modality: PSMA PET/CT | tracer: 18F-PSMA | view: axial
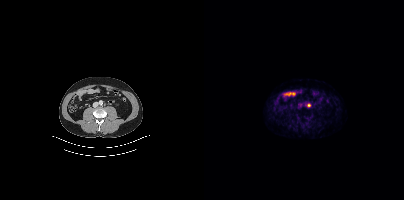
Coordinates are pixels of the whole 404×200 image, on the PET (right) panel. Small PSMA-avid focus (2 to 4 PET voxels across) near (center x, center y): (309, 105).